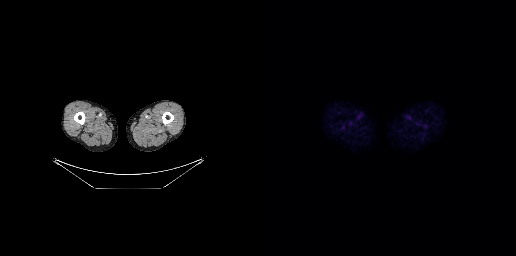
modality: PSMA PET/CT | tracer: [18F]PSMA-1007 | view: axial | PET matrix: 256×256
Negative for PSMA-avid disease on this slice.